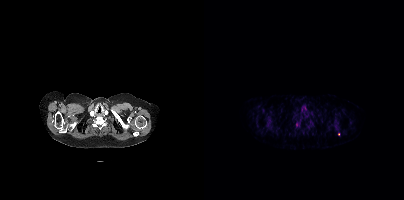
Coordinates are pixels of the whole 404×200 image, on the PET (right) panel. Small PSMA-avid focus (2 to 4 PET voxels across) near (center x, center y): (338, 134). Paired axial CT (left) and PSMA PET (right), 68Ga-PSMA tracer. PET matrix 200×200, 4.1 mm in-plane voxel size.